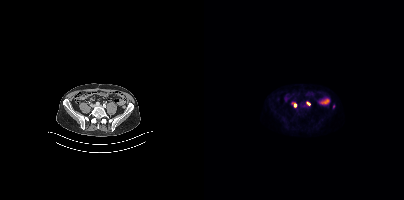
Left: CT. Right: PSMA PET, same axial level, 18F tracer. PET matrix 200×200, 4.1 mm in-plane voxel size.
Coordinates are pixels of the whole 404×200 image, on the PET (right) panel. PSMA-avid tumor lesion bounding boxes:
| # | x0 | y0 | x1 | y1 |
|---|---|---|---|---|
| 1 | 306 | 102 | 310 | 105 |
| 2 | 294 | 103 | 296 | 107 |